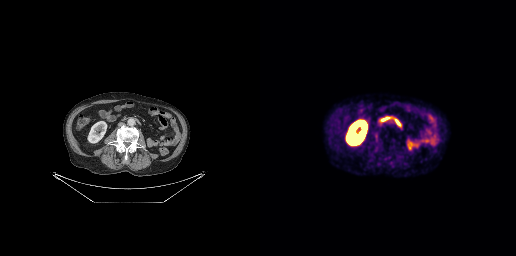
- Paired axial CT (left) and PSMA PET (right), [18F]PSMA-1007 tracer
- PET matrix 256×256, 2.7 mm in-plane voxel size
Findings: This slice has no annotated PSMA-avid lesion.